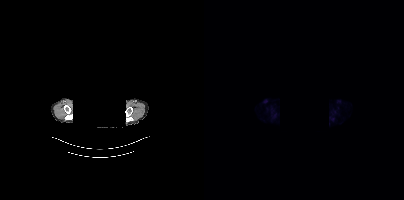
{"modality":"PSMA PET/CT","view":"axial","tracer":"18F-PSMA","image_size":[404,200],"boxes_on":"pet_panel","coord_format":"x0,y0,x1,y1","deidentification":"facial region redacted","psma_avid_lesions":false}